Technique: Left: CT. Right: PSMA PET, same axial level, 18F-PSMA tracer. acquired on Siemens Biograph mCT Flow 20. slice 115 of 409.
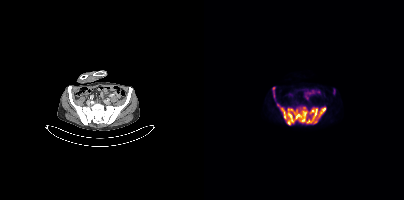
Findings: Coordinates are pixels of the whole 404×200 image, on the PET (right) panel. (showing 2 of 3 foci) PSMA-avid tumor lesion bounding boxes (x1, y1, x2, y2): x1=277 y1=103 x2=326 y2=124; x1=272 y1=87 x2=275 y2=97.